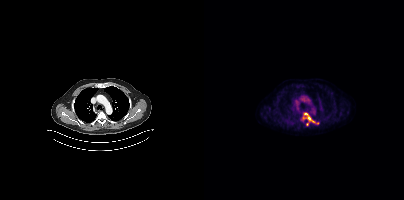
- Left: CT. Right: PSMA PET, same axial level, [18F]PSMA-1007 tracer
- slice position z = -1214 mm
Findings: Coordinates are pixels of the whole 404×200 image, on the PET (right) panel. (showing 2 of 4 foci) PSMA-avid tumor lesion bounding boxes (x1, y1, x2, y2): x1=308 y1=117 x2=318 y2=124 / x1=304 y1=113 x2=308 y2=115.